modality: PSMA PET/CT | tracer: 18F-PSMA | view: axial
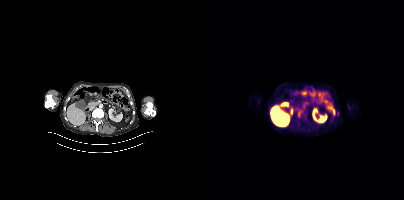
Coordinates are pixels of the whole 404×200 image, on the PET (right) panel. PSMA-avid tumor lesion bounding boxes (x0, y0)-(x1, y1): (331, 107)-(335, 115) / (298, 112)-(301, 116).